Technique: Paired axial CT (left) and PSMA PET (right), 18F tracer. acquired on Siemens Biograph mCT Flow 20. slice 193 of 462.
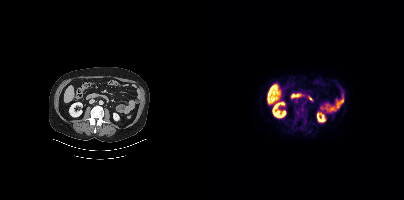
Findings: This slice has no annotated PSMA-avid lesion.